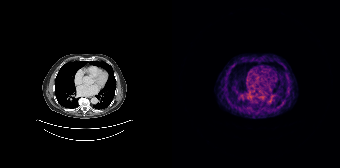
{"modality":"PSMA PET/CT","view":"axial","tracer":"68Ga","image_size":[340,168],"boxes_on":"pet_panel","coord_format":"x0,y0,x1,y1","lesion_bboxes":[[280,102,283,106]],"small_foci_centers":[[261,96]]}